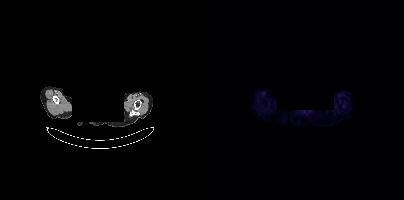
{"modality":"PSMA PET/CT","view":"axial","tracer":"18F-PSMA","image_size":[404,200],"boxes_on":"pet_panel","coord_format":"x0,y0,x1,y1","psma_avid_lesions":false,"deidentification":"facial region redacted"}